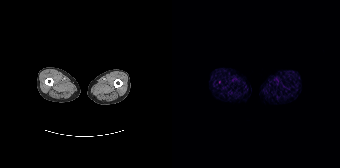
modality: PSMA PET/CT | tracer: 68Ga-PSMA | view: axial | PET matrix: 168×168
Negative for PSMA-avid disease on this slice.